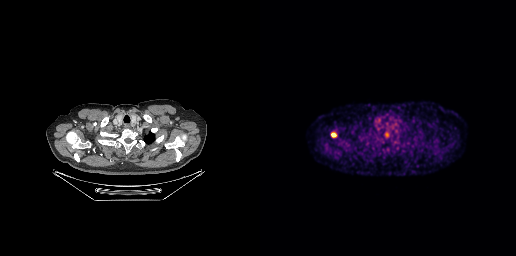
modality: PSMA PET/CT | tracer: [18F]PSMA-1007 | view: axial | PET matrix: 256×256
Coordinates are pixels of the whole 516×256 image, on the PET (right) panel. PSMA-avid tumor lesion bounding box (x0, y0)-(x1, y1): (331, 133)-(335, 136).